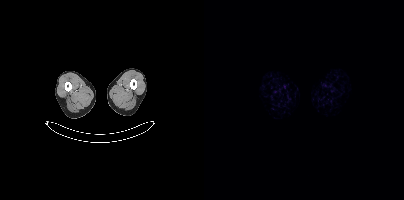
modality: PSMA PET/CT | tracer: 18F | view: axial
No PSMA-avid tumor lesions on this slice.